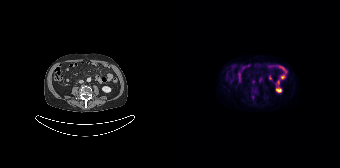
{"image_size":[340,168],"boxes_on":"pet_panel","coord_format":"x0,y0,x1,y1","partial":true,"lesion_bboxes":[],"modality":"PSMA PET/CT","view":"axial","tracer":"[18F]PSMA-1007"}